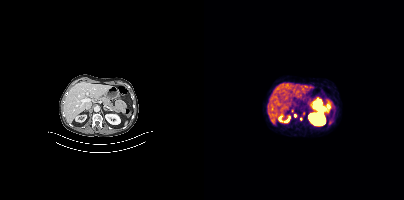
Coordinates are pixels of the whole 404×200 image, on the PET (right) panel. Small PSMA-avid foci (2 to 4 PET voxels across) near (center x, center y): (295, 115); (303, 113); (300, 118). Left: CT. Right: PSMA PET, same axial level, 68Ga tracer. Acquired on Siemens Biograph mCT Flow 20. Slice position z = -1176 mm. PET matrix 200×200, 4.1 mm in-plane voxel size.